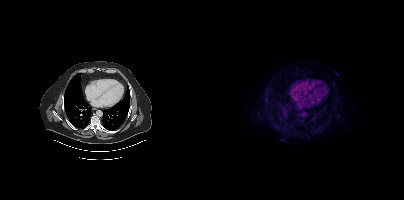
Paired axial CT (left) and PSMA PET (right), [18F]PSMA-1007 tracer. No PSMA-avid tumor lesions on this slice.